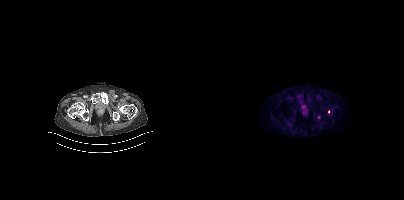
- Paired axial CT (left) and PSMA PET (right), [18F]PSMA-1007 tracer
- PET matrix 200×200, 4.1 mm in-plane voxel size
Findings: Coordinates are pixels of the whole 404×200 image, on the PET (right) panel. PSMA-avid tumor lesion bounding box (x0,y0,x1,y1): [317,115,320,119]. Small PSMA-avid focus (2 to 4 PET voxels across) near (center x, center y): (328, 111).